- Left: CT. Right: PSMA PET, same axial level, 18F-PSMA tracer
- acquired on GE Discovery 690
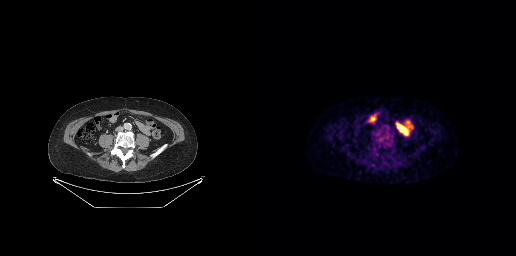
Findings: This slice has no annotated PSMA-avid lesion.